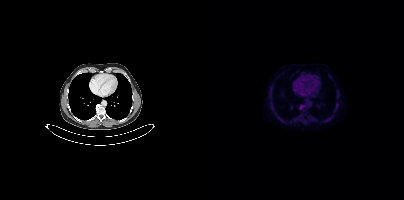
This slice has no annotated PSMA-avid lesion.
modality: PSMA PET/CT | tracer: 18F-PSMA | view: axial